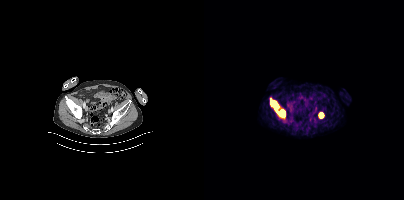
{"modality":"PSMA PET/CT","view":"axial","tracer":"18F-PSMA","image_size":[404,200],"boxes_on":"pet_panel","coord_format":"x0,y0,x1,y1","lesion_bboxes":[[270,98,285,118],[318,112,323,118]]}